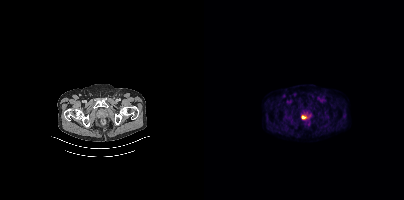
Coordinates are pixels of the whole 404×200 image, on the PET (right) panel. PSMA-avid tumor lesion bounding box (x0, y0)-(x1, y1): (301, 115)-(306, 119). Paired axial CT (left) and PSMA PET (right), [18F]PSMA-1007 tracer. PET matrix 200×200, 4.1 mm in-plane voxel size.